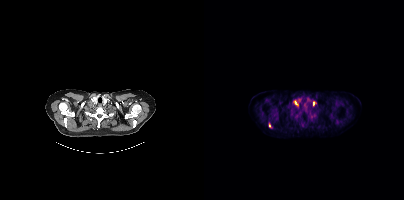
{"image_size":[404,200],"boxes_on":"pet_panel","coord_format":"x0,y0,x1,y1","lesion_bboxes":[[313,101,315,105]],"small_foci_centers":[[296,102],[311,116],[269,125]],"modality":"PSMA PET/CT","view":"axial","tracer":"18F"}